redaction: head region blanked (face removed) | modality: PSMA PET/CT | tracer: [18F]PSMA-1007 | view: axial | PET matrix: 200×200
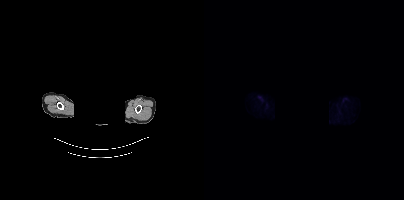
No PSMA-avid tumor lesions on this slice.